- Two-panel axial: CT | PSMA PET, 18F-PSMA tracer
- slice 107 of 373
- PET matrix 200×200, 4.1 mm in-plane voxel size
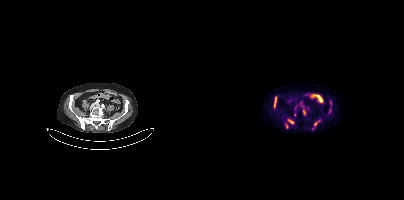
Findings: Coordinates are pixels of the whole 404×200 image, on the PET (right) panel. (showing 4 of 5 foci) PSMA-avid tumor lesion bounding boxes (x0, y0)-(x1, y1): (274, 97)-(276, 108) | (288, 119)-(293, 123) | (286, 124)-(287, 128). Small PSMA-avid focus (2 to 4 PET voxels across) near (center x, center y): (315, 123).